- Paired axial CT (left) and PSMA PET (right), 18F tracer
- PET matrix 200×200, 4.1 mm in-plane voxel size
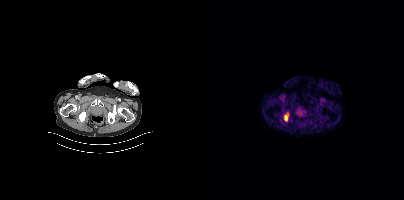
Findings: Coordinates are pixels of the whole 404×200 image, on the PET (right) panel. PSMA-avid tumor lesion bounding box (x1, y1, x2, y2): x1=284 y1=114 x2=288 y2=120.